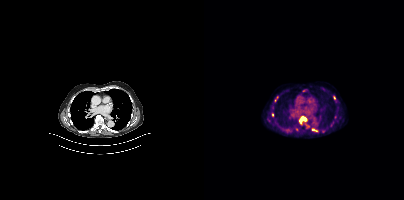
Left: CT. Right: PSMA PET, same axial level, 18F tracer. Acquired on Siemens Biograph mCT Flow 20. PET matrix 200×200, 4.1 mm in-plane voxel size. Coordinates are pixels of the whole 404×200 image, on the PET (right) panel. (showing 5 of 6 foci) PSMA-avid tumor lesion bounding boxes (x0, y0)-(x1, y1): (299, 116)-(307, 124); (312, 128)-(317, 131). Small PSMA-avid foci (2 to 4 PET voxels across) near (center x, center y): (272, 114); (288, 130); (334, 97).